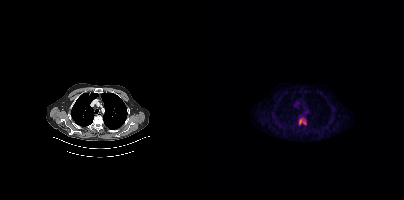
Two-panel axial: CT | PSMA PET, [18F]PSMA-1007 tracer.
Coordinates are pixels of the whole 404×200 image, on the PET (right) panel. PSMA-avid tumor lesion bounding boxes:
| # | x0 | y0 | x1 | y1 |
|---|---|---|---|---|
| 1 | 299 | 118 | 306 | 124 |